- Paired axial CT (left) and PSMA PET (right), [18F]PSMA-1007 tracer
- slice position z = -708 mm
- PET matrix 200×200, 4.1 mm in-plane voxel size
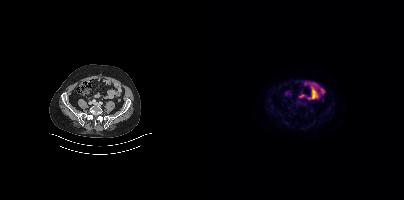
Findings: This slice has no annotated PSMA-avid lesion.